modality: PSMA PET/CT | tracer: 18F-PSMA | view: axial | PET matrix: 200×200
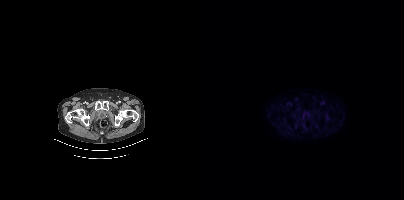
Negative for PSMA-avid disease on this slice.